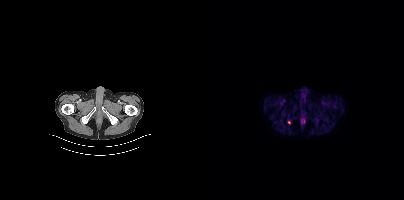
Coordinates are pixels of the whole 404×200 image, on the PET (right) panel. Small PSMA-avid focus (2 to 4 PET voxels across) near (center x, center y): (288, 122).
modality: PSMA PET/CT | tracer: [18F]PSMA-1007 | view: axial | PET matrix: 200×200